Two-panel axial: CT | PSMA PET, 18F-PSMA tracer. Acquired on Siemens Biograph mCT Flow 20. Slice 311 of 454. PET matrix 200×200, 4.1 mm in-plane voxel size.
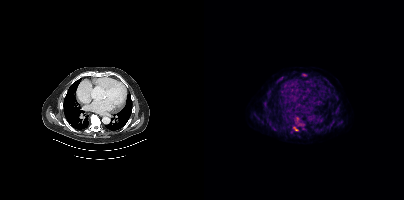
Coordinates are pixels of the whole 404×200 image, on the PET (right) panel. PSMA-avid tumor lesion bounding boxes:
| # | x0 | y0 | x1 | y1 |
|---|---|---|---|---|
| 1 | 293 | 127 | 298 | 130 |
| 2 | 302 | 74 | 306 | 76 |